Technique: Paired axial CT (left) and PSMA PET (right), [18F]PSMA-1007 tracer. acquired on Siemens Biograph mCT Flow 20. slice position z = -646 mm.
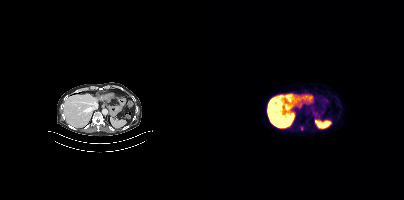
Findings: Coordinates are pixels of the whole 404×200 image, on the PET (right) panel. Small PSMA-avid focus (2 to 4 PET voxels across) near (center x, center y): (301, 128).